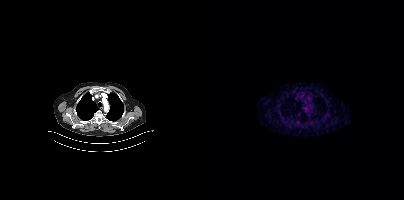
Two-panel axial: CT | PSMA PET, 68Ga tracer. Acquired on Siemens Biograph mCT Flow 20. Slice 295 of 385. PET matrix 200×200, 4.1 mm in-plane voxel size. This slice has no annotated PSMA-avid lesion.